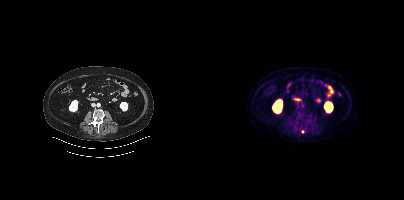
Only PSMA-avid lesion pieces thinner than 2 PET voxels on this slice (not listed).